Paired axial CT (left) and PSMA PET (right), [68Ga]Ga-PSMA-11 tracer. Acquired on Siemens Biograph mCT Flow 20. Slice 79 of 389.
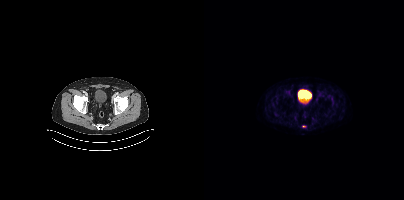
Coordinates are pixels of the whole 404×200 image, on the PET (right) panel. Small PSMA-avid focus (2 to 4 PET voxels across) near (center x, center y): (303, 126).